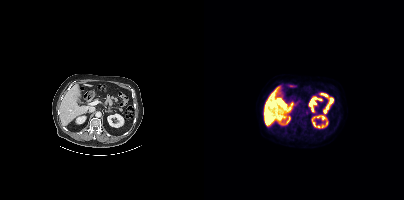
Two-panel axial: CT | PSMA PET, 18F-PSMA tracer. PET matrix 200×200, 4.1 mm in-plane voxel size. No tumor lesions annotated on this slice.